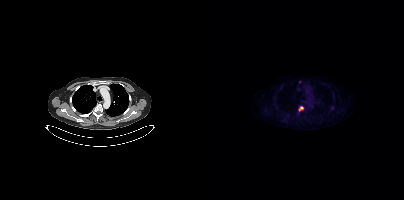
Paired axial CT (left) and PSMA PET (right), 18F-PSMA tracer. Slice position z = 256 mm. PET matrix 200×200, 4.1 mm in-plane voxel size. Coordinates are pixels of the whole 404×200 image, on the PET (right) panel. PSMA-avid tumor lesion bounding box (x1, y1, x2, y2): x1=299 y1=106 x2=303 y2=111. Small PSMA-avid focus (2 to 4 PET voxels across) near (center x, center y): (299, 82).